Technique: Left: CT. Right: PSMA PET, same axial level, 18F tracer. slice position z = -1001 mm. PET matrix 200×200, 4.1 mm in-plane voxel size.
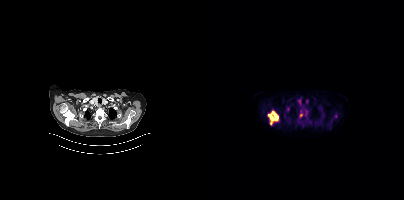
Findings: Coordinates are pixels of the whole 404×200 image, on the PET (right) panel. (showing 5 of 6 foci) PSMA-avid tumor lesion bounding boxes (x0, y0)-(x1, y1): (268, 111)-(278, 124) | (287, 107)-(289, 111). Small PSMA-avid foci (2 to 4 PET voxels across) near (center x, center y): (301, 115) | (305, 110) | (335, 116).